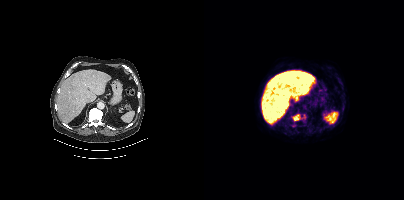
Coordinates are pixels of the whole 404×200 image, on the PET (right) panel. PSMA-avid tumor lesion bounding box (x1, y1, x2, y2): x1=293 y1=114 x2=299 y2=120.